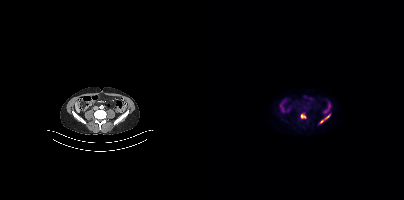
Coordinates are pixels of the whole 404×200 image, on the PET (right) panel. PSMA-avid tumor lesion bounding boxes (x0,y0,x1,y1): [319,114,330,123], [301,114,305,118].